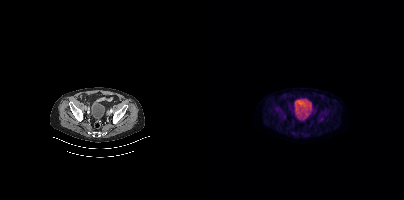
No tumor lesions annotated on this slice. Paired axial CT (left) and PSMA PET (right), [18F]PSMA-1007 tracer. Slice 101 of 409. PET matrix 200×200, 4.1 mm in-plane voxel size.